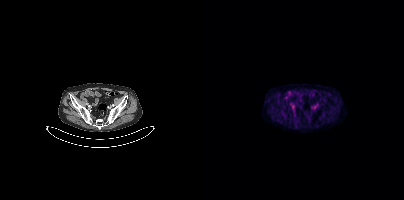
{"modality":"PSMA PET/CT","view":"axial","tracer":"18F-PSMA","image_size":[404,200],"boxes_on":"pet_panel","coord_format":"x0,y0,x1,y1","psma_avid_lesions":false}